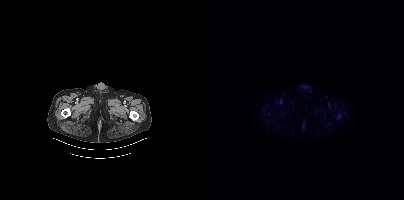
{"image_size":[404,200],"boxes_on":"pet_panel","coord_format":"x0,y0,x1,y1","psma_avid_lesions":false,"modality":"PSMA PET/CT","view":"axial","tracer":"18F"}